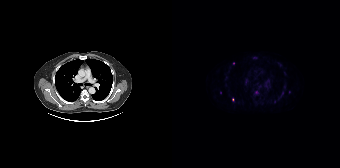
Coordinates are pixels of the whole 340×168 image, on the PET (right) panel. (showing 3 of 4 foci) Small PSMA-avid foci (2 to 4 PET voxels across) near (center x, center y): (256, 92) (220, 92) (232, 99).
modality: PSMA PET/CT | tracer: [18F]PSMA-1007 | view: axial | PET matrix: 168×168